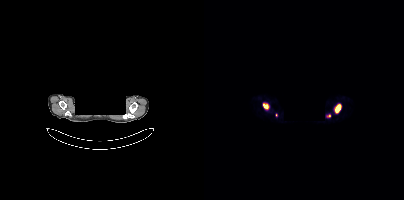
Coordinates are pixels of the whole 404×200 image, on the PET (right) panel. (showing 3 of 4 foci) PSMA-avid tumor lesion bounding boxes (x1, y1, x2, y2): x1=335 y1=104 x2=341 y2=112 / x1=263 y1=104 x2=268 y2=109. Small PSMA-avid focus (2 to 4 PET voxels across) near (center x, center y): (328, 115).
deidentification: privacy mask over head | modality: PSMA PET/CT | tracer: 68Ga-PSMA | view: axial